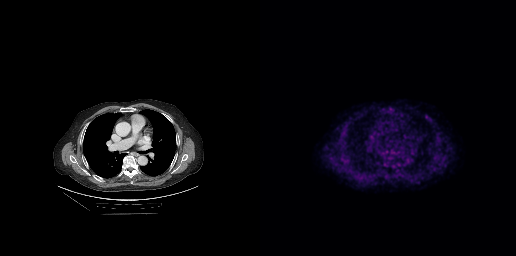
Coordinates are pixels of the whole 516×256 image, on the PET (right) panel. PSMA-avid tumor lesion bounding box (x1, y1, x2, y2): x1=343 y1=160 x2=350 y2=168.